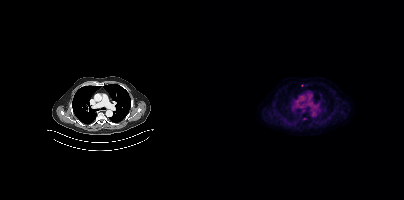
Only PSMA-avid lesion pieces thinner than 2 PET voxels on this slice (not listed).